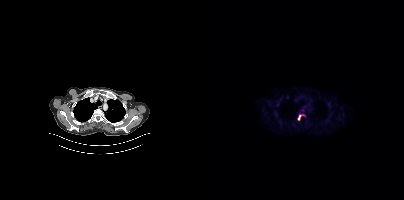
Paired axial CT (left) and PSMA PET (right), 18F tracer. Acquired on Siemens Biograph mCT Flow 20. Slice 328 of 421. PET matrix 200×200, 4.1 mm in-plane voxel size.
Coordinates are pixels of the whole 404×200 image, on the PET (right) panel. PSMA-avid tumor lesion bounding boxes:
| # | x0 | y0 | x1 | y1 |
|---|---|---|---|---|
| 1 | 297 | 114 | 305 | 120 |